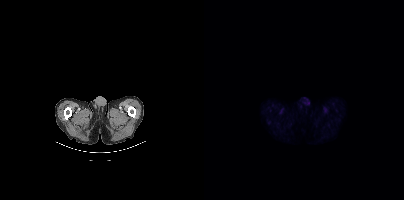
This slice has no annotated PSMA-avid lesion. Paired axial CT (left) and PSMA PET (right), 18F tracer. Slice position z = -507 mm.